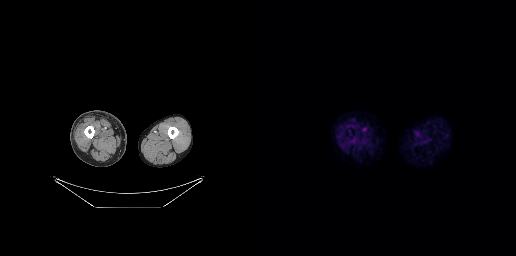
- Two-panel axial: CT | PSMA PET, [18F]PSMA-1007 tracer
- acquired on GE Discovery 690
- PET matrix 256×256, 2.7 mm in-plane voxel size
Findings: Negative for PSMA-avid disease on this slice.